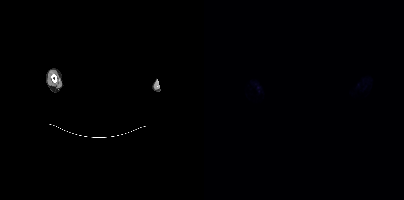
No PSMA-avid tumor lesions on this slice.
De-identified by setting a box covering the face to black before release.